Technique: Paired axial CT (left) and PSMA PET (right), 18F-PSMA tracer.
Note: Part of this slice was blanked for de-identification.
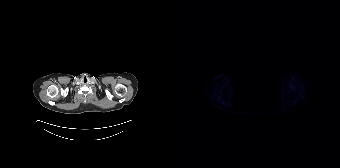
Findings: This slice has no annotated PSMA-avid lesion.